- Left: CT. Right: PSMA PET, same axial level, [18F]PSMA-1007 tracer
- acquired on Siemens Biograph mCT Flow 20
- slice 150 of 403
- PET matrix 200×200, 4.1 mm in-plane voxel size
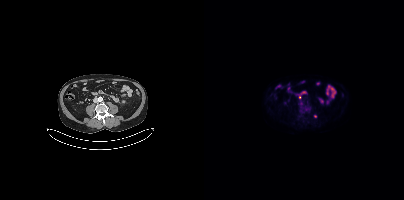
Findings: Coordinates are pixels of the whole 404×200 image, on the PET (right) panel. Small PSMA-avid foci (2 to 4 PET voxels across) near (center x, center y): (299, 97); (301, 103).